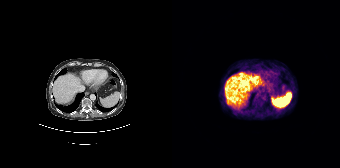
Technique: Two-panel axial: CT | PSMA PET, 68Ga tracer.
Findings: No tumor lesions annotated on this slice.